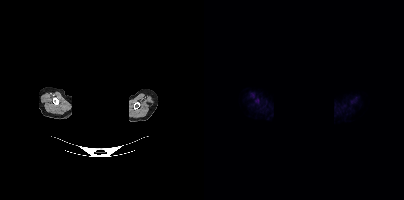
A rectangular block over the head has been blanked out for de-identification. Paired axial CT (left) and PSMA PET (right), 18F-PSMA tracer. Acquired on Siemens Biograph mCT Flow 20. No tumor lesions annotated on this slice.